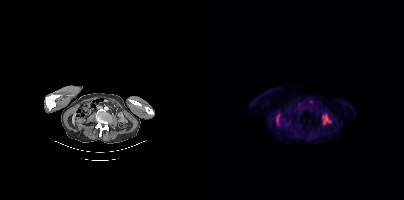
- Left: CT. Right: PSMA PET, same axial level, 18F-PSMA tracer
- slice position z = -1266 mm
- PET matrix 200×200, 4.1 mm in-plane voxel size
Findings: No PSMA-avid tumor lesions on this slice.